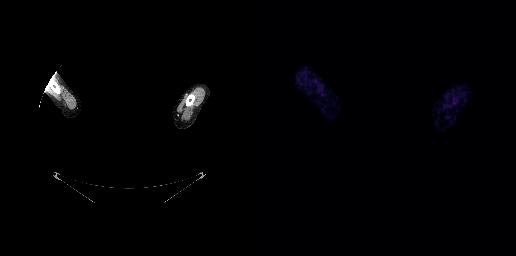
{"modality":"PSMA PET/CT","view":"axial","tracer":"68Ga-PSMA","image_size":[516,256],"boxes_on":"pet_panel","coord_format":"x0,y0,x1,y1","psma_avid_lesions":false,"redaction":"rectangular block over head set to black"}